- Paired axial CT (left) and PSMA PET (right), 68Ga tracer
- acquired on Siemens Biograph mCT Flow 20
- slice 216 of 373
- PET matrix 200×200, 4.1 mm in-plane voxel size
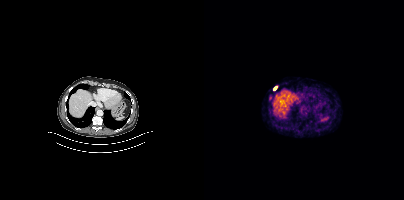
Findings: Coordinates are pixels of the whole 404×200 image, on the PET (right) panel. Small PSMA-avid focus (2 to 4 PET voxels across) near (center x, center y): (275, 87).